Technique: Left: CT. Right: PSMA PET, same axial level, 18F-PSMA tracer. PET matrix 200×200, 4.1 mm in-plane voxel size.
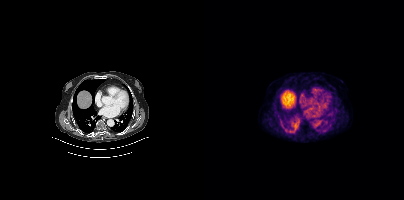
Findings: No PSMA-avid tumor lesions on this slice.